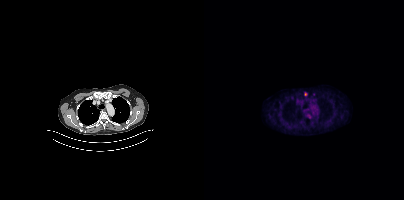
Technique: Paired axial CT (left) and PSMA PET (right), [18F]PSMA-1007 tracer. slice 325 of 423.
Findings: Coordinates are pixels of the whole 404×200 image, on the PET (right) panel. Small PSMA-avid focus (2 to 4 PET voxels across) near (center x, center y): (305, 94).